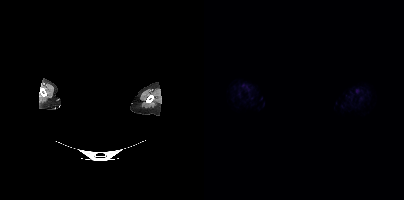
Privacy masking over the head, with the pixels inside a rectangle set to black.
No tumor lesions annotated on this slice.